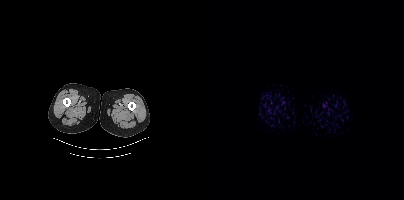
{"modality":"PSMA PET/CT","view":"axial","tracer":"[18F]PSMA-1007","image_size":[404,200],"boxes_on":"pet_panel","coord_format":"x0,y0,x1,y1","psma_avid_lesions":false}